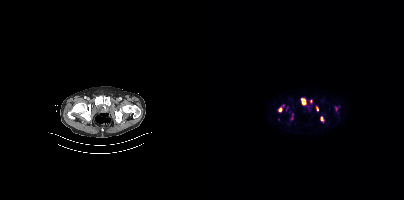
Technique: Paired axial CT (left) and PSMA PET (right), 18F-PSMA tracer. PET matrix 200×200, 4.1 mm in-plane voxel size.
Findings: Coordinates are pixels of the whole 404×200 image, on the PET (right) panel. (showing 5 of 8 foci) PSMA-avid tumor lesion bounding boxes (x1, y1, x2, y2): x1=301 y1=98 x2=305 y2=104; x1=280 y1=107 x2=282 y2=111. Small PSMA-avid foci (2 to 4 PET voxels across) near (center x, center y): (321, 118); (336, 108); (317, 109).